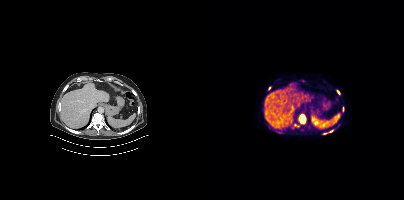
Coordinates are pixels of the whole 404×200 image, on the PET (right) panel. (showing 3 of 5 foci) PSMA-avid tumor lesion bounding box (x1, y1, x2, y2): x1=299 y1=116 x2=305 y2=123. Small PSMA-avid foci (2 to 4 PET voxels across) near (center x, center y): (338, 91) / (331, 131). Left: CT. Right: PSMA PET, same axial level, [18F]PSMA-1007 tracer. Acquired on Siemens Biograph mCT Flow 20.